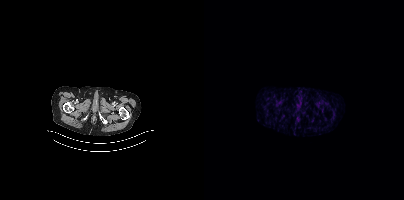
Findings: No tumor lesions annotated on this slice.
Technique: Paired axial CT (left) and PSMA PET (right), 68Ga-PSMA tracer. slice 32 of 385.